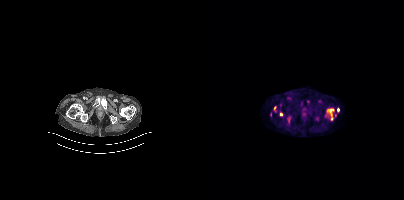
modality: PSMA PET/CT | tracer: [18F]PSMA-1007 | view: axial
Coordinates are pixels of the whole 404×200 image, on the PET (right) panel. Small PSMA-avid focus (2 to 4 PET voxels across) near (center x, center y): (281, 114).